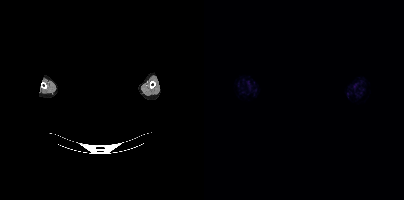
{"modality":"PSMA PET/CT","view":"axial","tracer":"18F-PSMA","image_size":[404,200],"boxes_on":"pet_panel","coord_format":"x0,y0,x1,y1","psma_avid_lesions":false,"redaction":"privacy mask over head"}